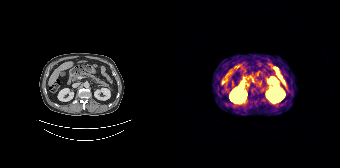
Technique: Paired axial CT (left) and PSMA PET (right), [68Ga]Ga-PSMA-11 tracer. PET matrix 168×168, 4.1 mm in-plane voxel size.
Findings: No tumor lesions annotated on this slice.